Paired axial CT (left) and PSMA PET (right), 18F tracer. PET matrix 256×256, 2.7 mm in-plane voxel size.
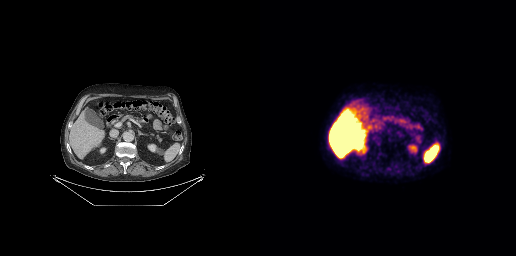
No tumor lesions annotated on this slice.